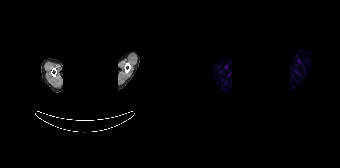
No tumor lesions annotated on this slice.
A rectangle over the head was blacked out to remove identifiable facial features.